modality: PSMA PET/CT | tracer: [18F]PSMA-1007 | view: axial
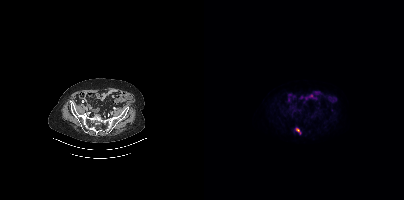
Coordinates are pixels of the whole 404×200 image, on the PET (right) panel. PSMA-avid tumor lesion bounding box (x0,y0,x1,y1): [295,127,301,134].